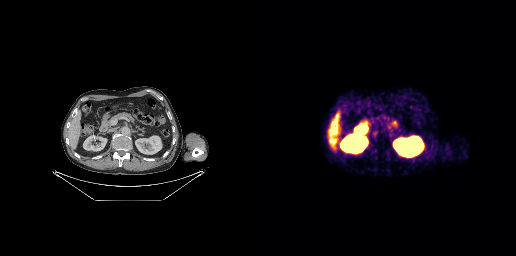
- Two-panel axial: CT | PSMA PET, 68Ga-PSMA tracer
- PET matrix 256×256, 2.7 mm in-plane voxel size
Findings: No tumor lesions annotated on this slice.